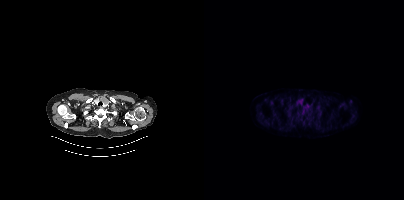
Findings: No tumor lesions annotated on this slice.
- Two-panel axial: CT | PSMA PET, 18F tracer
- acquired on Siemens Biograph mCT Flow 20
- slice 358 of 425